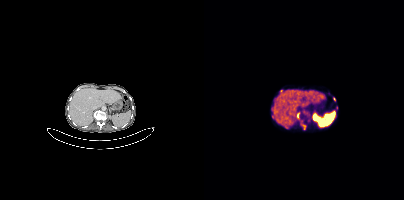
{"modality":"PSMA PET/CT","view":"axial","tracer":"68Ga-PSMA","image_size":[404,200],"boxes_on":"pet_panel","coord_format":"x0,y0,x1,y1","partial":true,"lesion_bboxes":[[302,125,306,129],[297,113,299,118],[271,106,273,111]],"small_foci_centers":[[334,99],[336,107]]}